Technique: Paired axial CT (left) and PSMA PET (right), [18F]PSMA-1007 tracer. PET matrix 200×200, 4.1 mm in-plane voxel size.
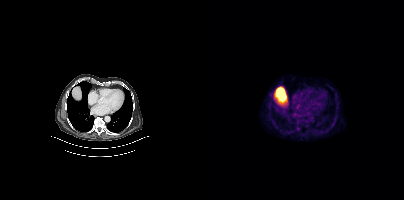
Findings: No PSMA-avid tumor lesions on this slice.